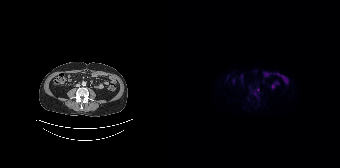
modality: PSMA PET/CT | tracer: 18F | view: axial | PET matrix: 168×168
Coordinates are pixels of the whole 340×168 image, on the PET (right) panel. Small PSMA-avid focus (2 to 4 PET voxels across) near (center x, center y): (258, 89).